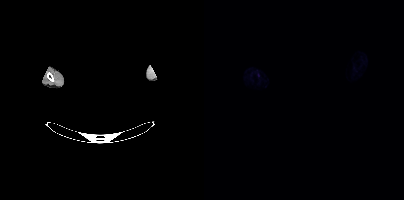
Technique: Paired axial CT (left) and PSMA PET (right), 18F-PSMA tracer. slice position z = 248 mm. PET matrix 200×200, 4.1 mm in-plane voxel size.
Note: Privacy masking over the head, with the pixels inside a rectangle set to black.
Findings: Negative for PSMA-avid disease on this slice.